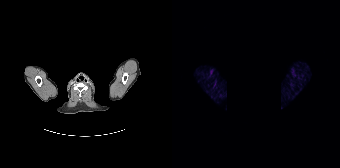
{"modality":"PSMA PET/CT","view":"axial","tracer":"[68Ga]Ga-PSMA-11","image_size":[340,168],"boxes_on":"pet_panel","coord_format":"x0,y0,x1,y1","psma_avid_lesions":false,"de-identification":"black rectangle is a privacy mask"}